- Two-panel axial: CT | PSMA PET, 18F tracer
- PET matrix 200×200, 4.1 mm in-plane voxel size
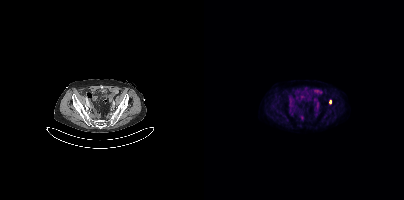
Findings: Coordinates are pixels of the whole 404×200 image, on the PET (right) panel. Small PSMA-avid focus (2 to 4 PET voxels across) near (center x, center y): (330, 101).